- Left: CT. Right: PSMA PET, same axial level, [18F]PSMA-1007 tracer
- PET matrix 200×200, 4.1 mm in-plane voxel size
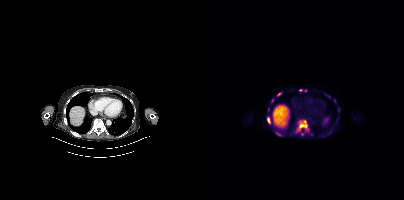
Findings: Coordinates are pixels of the whole 404×200 image, on the PET (right) panel. PSMA-avid tumor lesion bounding boxes (x1, y1, x2, y2): x1=295 y1=120 x2=308 y2=135 | x1=276 y1=132 x2=282 y2=136 | x1=267 y1=117 x2=270 y2=123 | x1=277 y1=92 x2=281 y2=96 | x1=325 y1=93 x2=330 y2=98 | x1=306 y1=131 x2=311 y2=134. Small PSMA-avid foci (2 to 4 PET voxels across) near (center x, center y): (272, 100) | (334, 100) | (268, 109) | (304, 90) | (300, 89).